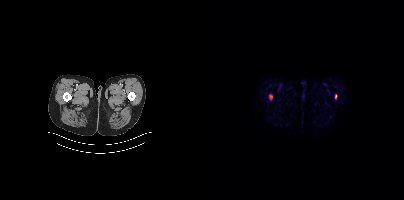
{"modality":"PSMA PET/CT","view":"axial","tracer":"18F","image_size":[404,200],"boxes_on":"pet_panel","coord_format":"x0,y0,x1,y1","lesion_bboxes":[[269,95,272,99],[335,94,336,98]]}